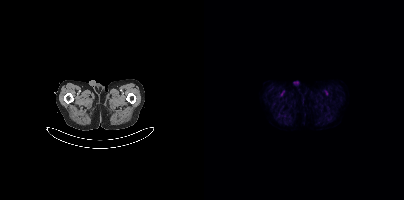
Negative for PSMA-avid disease on this slice. Paired axial CT (left) and PSMA PET (right), 18F-PSMA tracer. Slice 24 of 401. PET matrix 200×200, 4.1 mm in-plane voxel size.